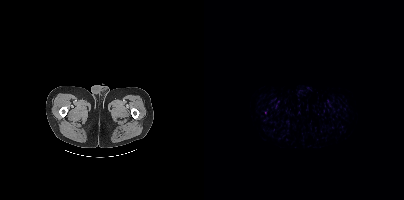
modality: PSMA PET/CT | tracer: [18F]PSMA-1007 | view: axial | PET matrix: 200×200
Only PSMA-avid lesion pieces thinner than 2 PET voxels on this slice (not listed).